Technique: Left: CT. Right: PSMA PET, same axial level, 18F-PSMA tracer. acquired on Siemens Biograph mCT Flow 20. PET matrix 200×200, 4.1 mm in-plane voxel size.
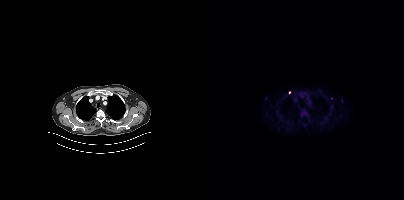
Findings: Coordinates are pixels of the whole 404×200 image, on the PET (right) panel. Small PSMA-avid focus (2 to 4 PET voxels across) near (center x, center y): (289, 92).